Head region blanked for anonymization (face removed). Two-panel axial: CT | PSMA PET, 68Ga-PSMA tracer. Slice 376 of 397. PET matrix 200×200, 4.1 mm in-plane voxel size.
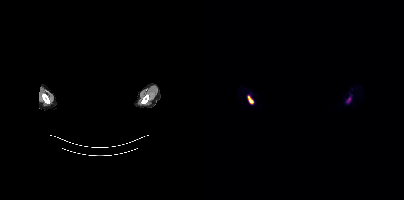
Coordinates are pixels of the whole 404×200 image, on the PET (right) panel. PSMA-avid tumor lesion bounding boxes:
| # | x0 | y0 | x1 | y1 |
|---|---|---|---|---|
| 1 | 247 | 95 | 253 | 103 |
| 2 | 347 | 96 | 351 | 101 |